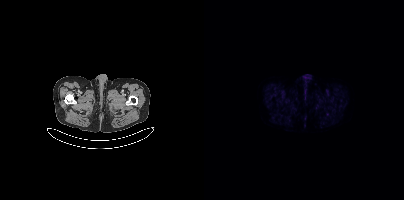
No PSMA-avid tumor lesions on this slice.